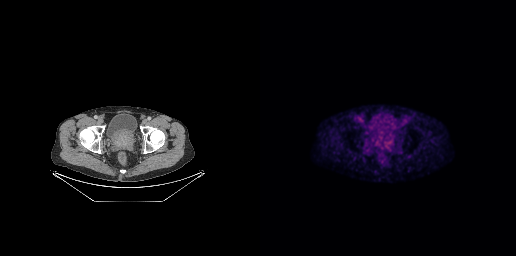
Findings: Coordinates are pixels of the whole 516×256 image, on the PET (right) panel. Small PSMA-avid focus (2 to 4 PET voxels across) near (center x, center y): (388, 141).
Technique: Two-panel axial: CT | PSMA PET, 18F tracer. acquired on GE Discovery 690. PET matrix 256×256, 2.7 mm in-plane voxel size.